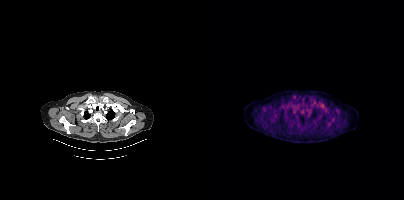
modality: PSMA PET/CT | tracer: [18F]PSMA-1007 | view: axial
Negative for PSMA-avid disease on this slice.